- Left: CT. Right: PSMA PET, same axial level, [18F]PSMA-1007 tracer
- PET matrix 200×200, 4.1 mm in-plane voxel size
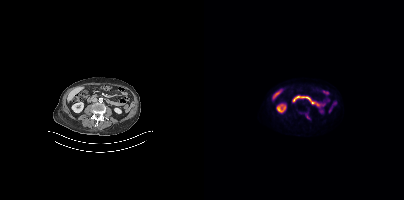
Findings: Coordinates are pixels of the whole 404×200 image, on the PET (right) panel. PSMA-avid tumor lesion bounding box (x1, y1, x2, y2): x1=305 y1=113 x2=310 y2=119.